Left: CT. Right: PSMA PET, same axial level, [18F]PSMA-1007 tracer. Slice position z = -1092 mm. PET matrix 200×200, 4.1 mm in-plane voxel size.
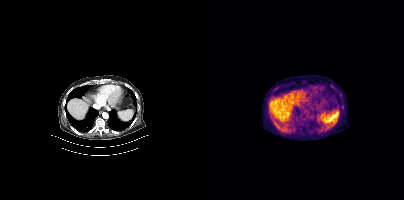
No tumor lesions annotated on this slice.